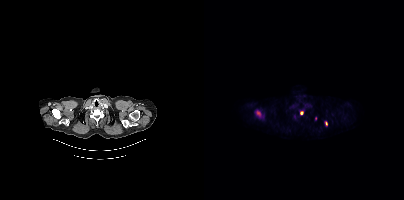
- Two-panel axial: CT | PSMA PET, [18F]PSMA-1007 tracer
Findings: Coordinates are pixels of the whole 404×200 image, on the PET (right) panel. (showing 3 of 4 foci) PSMA-avid tumor lesion bounding box (x0, y0)-(x1, y1): (256, 110)-(261, 117). Small PSMA-avid foci (2 to 4 PET voxels across) near (center x, center y): (301, 112) / (326, 123).